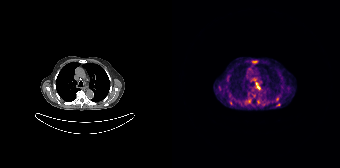
Coordinates are pixels of the whole 340×168 image, on the PET (right) panel. PSMA-avid tumor lesion bounding boxes (x1, y1, x2, y2): x1=255 y1=82 x2=260 y2=89; x1=251 y1=60 x2=257 y2=63; x1=257 y1=98 x2=260 y2=103; x1=276 y1=96 x2=279 y2=100. Small PSMA-avid foci (2 to 4 PET voxels across) near (center x, center y): (249, 100); (252, 79); (253, 95); (230, 102); (278, 104).
modality: PSMA PET/CT | tracer: [68Ga]Ga-PSMA-11 | view: axial | PET matrix: 168×168